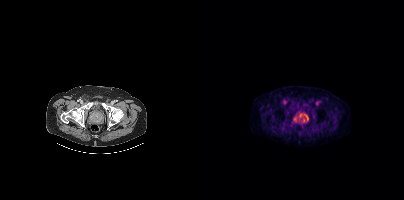
Coordinates are pixels of the whole 404×200 image, on the PET (right) panel. PSMA-avid tumor lesion bounding box (x0,y0,x1,y1): [299,112,308,121]. Small PSMA-avid focus (2 to 4 PET voxels across) near (center x, center y): (295, 118). Two-panel axial: CT | PSMA PET, [18F]PSMA-1007 tracer. Acquired on Siemens Biograph mCT Flow 20.